- Two-panel axial: CT | PSMA PET, [68Ga]Ga-PSMA-11 tracer
- slice position z = -414 mm
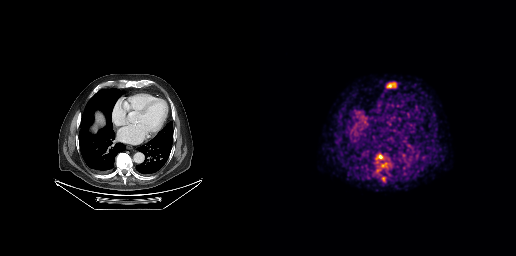
Findings: Coordinates are pixels of the whole 516×256 image, on the PET (right) panel. (showing 5 of 6 foci) PSMA-avid tumor lesion bounding boxes (x0,y0,x1,y1): [387,83,395,87], [376,154,383,159], [381,163,387,167]. Small PSMA-avid foci (2 to 4 PET voxels across) near (center x, center y): (383, 178), (377, 170).